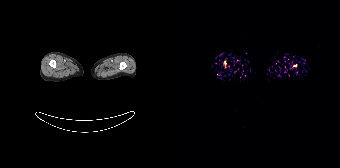
{"modality":"PSMA PET/CT","view":"axial","tracer":"[68Ga]Ga-PSMA-11","image_size":[340,168],"boxes_on":"pet_panel","coord_format":"x0,y0,x1,y1","lesion_bboxes":[[224,61,226,65]],"small_foci_centers":[[294,65]]}